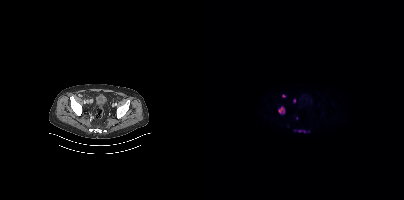
{"modality":"PSMA PET/CT","view":"axial","tracer":"18F-PSMA","image_size":[404,200],"boxes_on":"pet_panel","coord_format":"x0,y0,x1,y1","lesion_bboxes":[[278,107,284,113],[298,130,305,132]],"small_foci_centers":[[283,95],[294,100],[296,118]]}